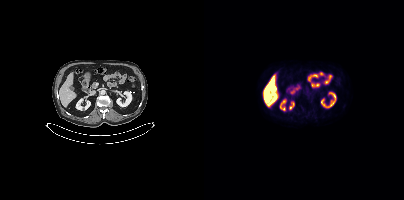
{"modality":"PSMA PET/CT","view":"axial","tracer":"18F","image_size":[404,200],"boxes_on":"pet_panel","coord_format":"x0,y0,x1,y1","psma_avid_lesions":false}